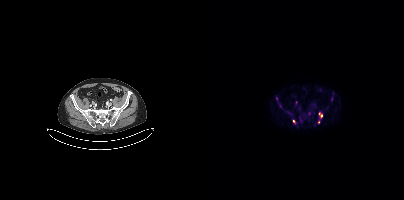
{"modality":"PSMA PET/CT","view":"axial","tracer":"[18F]PSMA-1007","image_size":[404,200],"boxes_on":"pet_panel","coord_format":"x0,y0,x1,y1","partial":true,"lesion_bboxes":[[319,113,322,117]],"small_foci_centers":[[280,105],[318,122]]}